Paired axial CT (left) and PSMA PET (right), 18F-PSMA tracer. PET matrix 200×200, 4.1 mm in-plane voxel size.
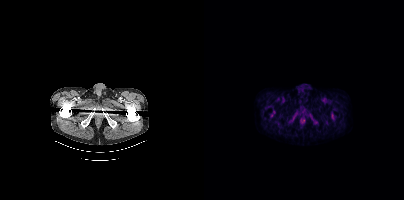
No tumor lesions annotated on this slice.